- Two-panel axial: CT | PSMA PET, 18F-PSMA tracer
- slice position z = -359 mm
- PET matrix 256×256, 2.7 mm in-plane voxel size
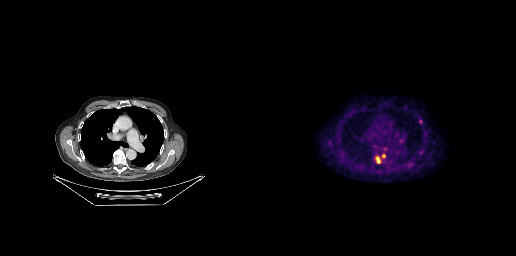
Findings: Coordinates are pixels of the whole 516×256 image, on the PET (right) panel. PSMA-avid tumor lesion bounding box (x0,y0,x1,y1): [375,154,385,164]. Small PSMA-avid focus (2 to 4 PET voxels across) near (center x, center y): (420, 121).